Left: CT. Right: PSMA PET, same axial level, 18F tracer. Slice position z = -324 mm.
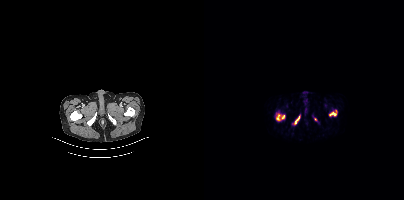
Coordinates are pixels of the whole 404×200 image, on the PET (right) panel. (showing 4 of 6 foci) PSMA-avid tumor lesion bounding boxes (x1, y1, x2, y2): x1=294 y1=116 x2=299 y2=124 / x1=329 y1=112 x2=336 y2=115 / x1=276 y1=115 x2=279 y2=120. Small PSMA-avid focus (2 to 4 PET voxels across) near (center x, center y): (283, 116).